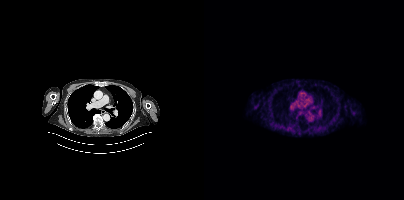
Left: CT. Right: PSMA PET, same axial level, 18F-PSMA tracer. Acquired on Siemens Biograph mCT Flow 20. Slice position z = -524 mm. No tumor lesions annotated on this slice.